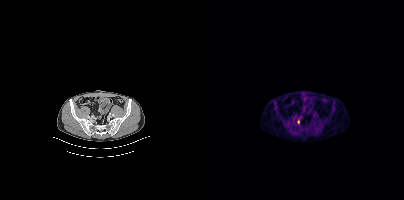
Paired axial CT (left) and PSMA PET (right), 18F-PSMA tracer. Acquired on Siemens Biograph mCT Flow 20. Coordinates are pixels of the whole 404×200 image, on the PET (right) panel. Small PSMA-avid focus (2 to 4 PET voxels across) near (center x, center y): (298, 121).